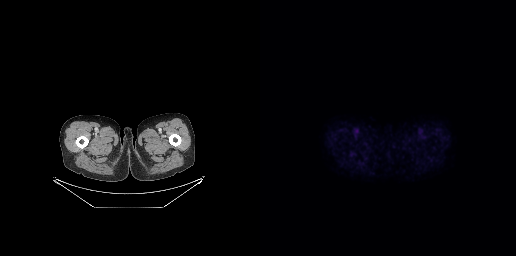
Findings: No tumor lesions annotated on this slice.
- Paired axial CT (left) and PSMA PET (right), 18F-PSMA tracer
- acquired on GE Discovery 690
- PET matrix 256×256, 2.7 mm in-plane voxel size